modality: PSMA PET/CT | tracer: 18F-PSMA | view: axial | PET matrix: 200×200
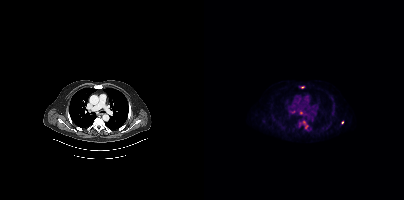
Coordinates are pixels of the whole 404×200 image, on the PET (right) panel. (showing 5 of 8 foci) PSMA-avid tumor lesion bounding boxes (x1, y1, x2, y2): x1=290 y1=110 x2=295 y2=113; x1=299 y1=111 x2=303 y2=114. Small PSMA-avid foci (2 to 4 PET voxels across) near (center x, center y): (306, 126); (342, 122); (304, 122).